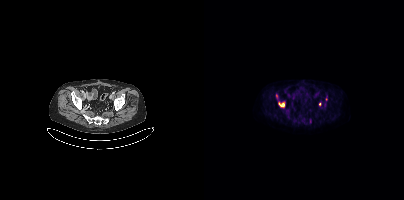
modality: PSMA PET/CT | tracer: 18F | view: axial | PET matrix: 200×200
Coordinates are pixels of the whole 404×200 image, on the PET (right) panel. (showing 2 of 3 foci) PSMA-avid tumor lesion bounding box (x0,y0,x1,y1): [279,102,284,106]. Small PSMA-avid focus (2 to 4 PET voxels across) near (center x, center y): (319, 104).